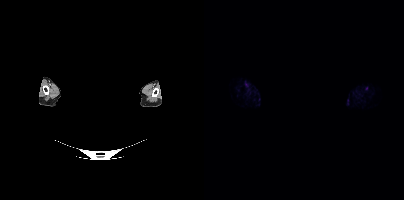
{"modality":"PSMA PET/CT","view":"axial","tracer":"18F","image_size":[404,200],"boxes_on":"pet_panel","coord_format":"x0,y0,x1,y1","psma_avid_lesions":false,"redaction":"privacy mask over head"}